- Two-panel axial: CT | PSMA PET, 18F-PSMA tracer
- acquired on Siemens Biograph mCT Flow 20
- slice 1 of 448
- PET matrix 200×200, 4.1 mm in-plane voxel size
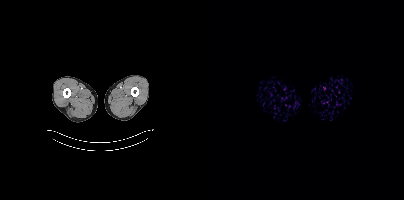
Findings: No tumor lesions annotated on this slice.